Two-panel axial: CT | PSMA PET, [68Ga]Ga-PSMA-11 tracer. Acquired on Siemens Biograph mCT Flow 20. Slice 49 of 413.
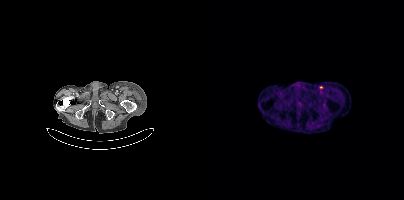
Coordinates are pixels of the whole 404×200 image, on the PET (right) panel. Small PSMA-avid focus (2 to 4 PET voxels across) near (center x, center y): (321, 87).